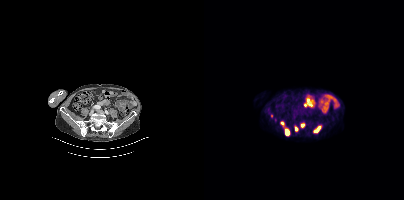
Findings: Coordinates are pixels of the whole 404×200 image, on the PET (right) panel. (showing 6 of 7 foci) PSMA-avid tumor lesion bounding boxes (x0,y0,x1,y1): [313,125,321,133], [285,128,289,135], [300,123,305,127], [295,126,298,131], [280,121,284,126]. Small PSMA-avid focus (2 to 4 PET voxels across) near (center x, center y): (271, 115).
Technique: Two-panel axial: CT | PSMA PET, [18F]PSMA-1007 tracer. acquired on Siemens Biograph mCT Flow 20. slice 137 of 411.